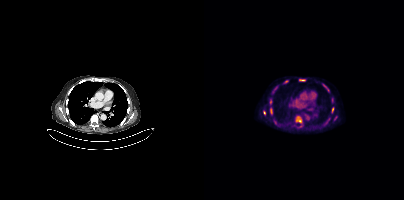
Coordinates are pixels of the whole 404×200 image, on the PET (right) panel. (showing 7 of 9 foci) PSMA-avid tumor lesion bounding boxes (x1, y1, x2, y2): x1=270 y1=108 x2=272 y2=114; x1=299 y1=79 x2=305 y2=81; x1=332 y1=107 x2=333 y2=112. Small PSMA-avid foci (2 to 4 PET voxels across) near (center x, center y): (298, 119); (270, 101); (264, 112); (286, 81).